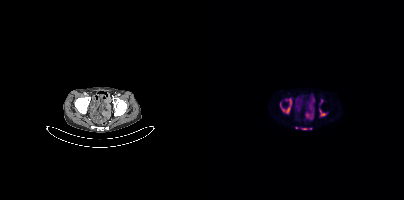
Coordinates are pixels of the whole 404×200 image, on the PET (right) panel. (showing 6 of 7 foci) PSMA-avid tumor lesion bounding boxes (x1, y1, x2, y2): x1=280 y1=98 x2=291 y2=113 / x1=319 y1=109 x2=325 y2=116 / x1=301 y1=128 x2=307 y2=129. Small PSMA-avid foci (2 to 4 PET voxels across) near (center x, center y): (310, 128) / (321, 101) / (296, 127).
modality: PSMA PET/CT | tracer: 18F | view: axial | PET matrix: 200×200